Paired axial CT (left) and PSMA PET (right), 68Ga-PSMA tracer. Slice position z = -1318 mm.
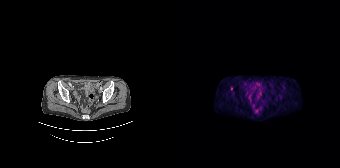
Coordinates are pixels of the whole 340×168 image, on the PET (right) panel. Small PSMA-avid focus (2 to 4 PET voxels across) near (center x, center y): (231, 88).